modality: PSMA PET/CT | tracer: 18F-PSMA | view: axial | de-identification: rectangular block over head set to black
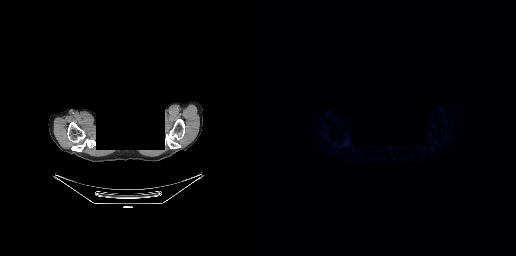
No PSMA-avid tumor lesions on this slice.